Left: CT. Right: PSMA PET, same axial level, 18F-PSMA tracer. PET matrix 200×200, 4.1 mm in-plane voxel size.
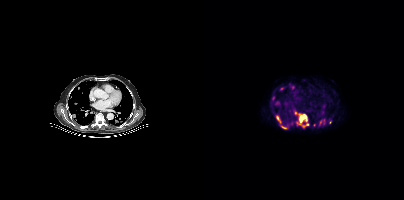
Coordinates are pixels of the whole 404×200 image, on the PET (right) panel. PSMA-avid tumor lesion bounding boxes:
| # | x0 | y0 | x1 | y1 |
|---|---|---|---|---|
| 1 | 294 | 111 | 308 | 127 |
| 2 | 276 | 115 | 281 | 122 |
| 3 | 281 | 125 | 287 | 129 |
| 4 | 272 | 96 | 275 | 100 |
Small PSMA-avid foci (2 to 4 PET voxels across) near (center x, center y): (281, 88); (297, 122); (320, 122); (277, 103); (293, 87); (314, 125); (322, 112); (330, 122).